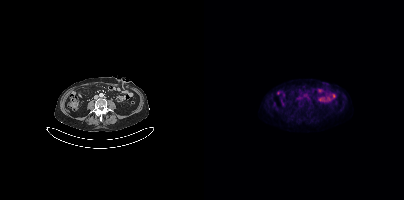
modality: PSMA PET/CT | tracer: [18F]PSMA-1007 | view: axial
No PSMA-avid tumor lesions on this slice.